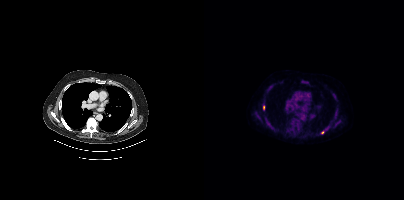
{"modality":"PSMA PET/CT","view":"axial","tracer":"18F","image_size":[404,200],"boxes_on":"pet_panel","coord_format":"x0,y0,x1,y1","lesion_bboxes":[[265,117,269,123]],"small_foci_centers":[[263,107],[322,132]]}